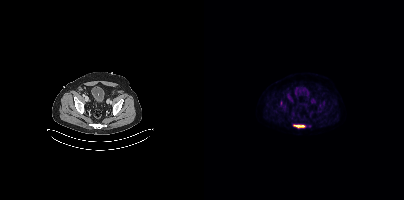
Coordinates are pixels of the whole 404×200 image, on the PET (right) panel. PSMA-avid tumor lesion bounding box (x0, y0)-(x1, y1): (293, 124)-(305, 127).
modality: PSMA PET/CT | tracer: 18F | view: axial | PET matrix: 200×200